Technique: Paired axial CT (left) and PSMA PET (right), 18F tracer. acquired on Siemens Biograph mCT Flow 20. slice 197 of 452.
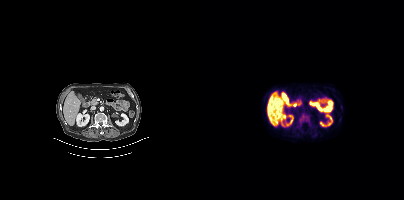
Findings: Coordinates are pixels of the whole 404×200 image, on the PET (right) panel. PSMA-avid tumor lesion bounding box (x0, y0)-(x1, y1): (299, 114)-(309, 123).